Paired axial CT (left) and PSMA PET (right), 18F tracer. Acquired on Siemens Biograph mCT Flow 20. Slice 354 of 421.
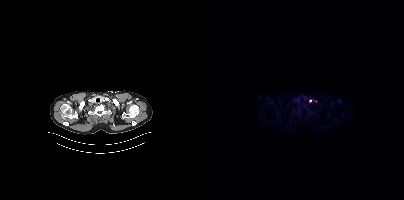
Only PSMA-avid lesion pieces thinner than 2 PET voxels on this slice (not listed).